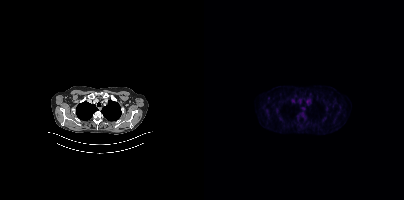
Paired axial CT (left) and PSMA PET (right), 18F tracer. Acquired on Siemens Biograph mCT Flow 20. PET matrix 200×200, 4.1 mm in-plane voxel size. No PSMA-avid tumor lesions on this slice.